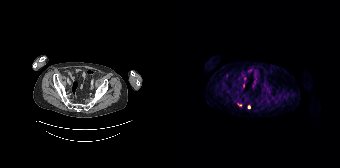
Technique: Two-panel axial: CT | PSMA PET, 68Ga-PSMA tracer.
Findings: Coordinates are pixels of the whole 340×168 image, on the PET (right) panel. (showing 2 of 4 foci) Small PSMA-avid foci (2 to 4 PET voxels across) near (center x, center y): (249, 106) | (243, 85).